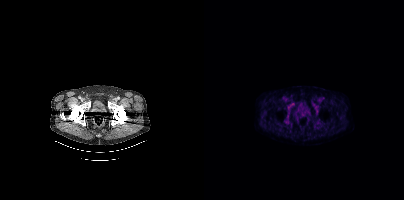
{"modality":"PSMA PET/CT","view":"axial","tracer":"18F-PSMA","image_size":[404,200],"boxes_on":"pet_panel","coord_format":"x0,y0,x1,y1","psma_avid_lesions":false}